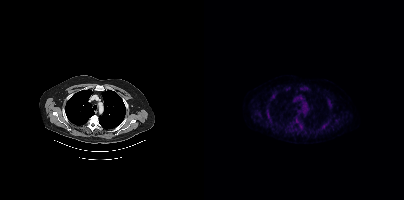
Left: CT. Right: PSMA PET, same axial level, 18F tracer. Acquired on Siemens Biograph mCT Flow 20. No tumor lesions annotated on this slice.